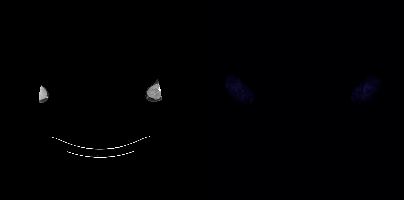
Technique: Two-panel axial: CT | PSMA PET, [18F]PSMA-1007 tracer. acquired on Siemens Biograph mCT Flow 20. slice 413 of 427.
Note: Facial anatomy redacted by setting a rectangular region of the head to black.
Findings: No tumor lesions annotated on this slice.